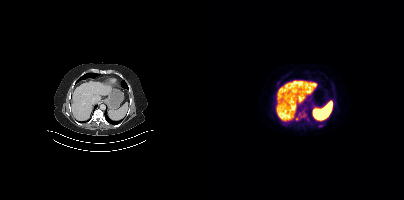
Two-panel axial: CT | PSMA PET, 18F-PSMA tracer. Slice position z = -596 mm. This slice has no annotated PSMA-avid lesion.